Left: CT. Right: PSMA PET, same axial level, 18F-PSMA tracer. Acquired on Siemens Biograph mCT Flow 20. An anonymization step blacked out a rectangle over the head in this scan.
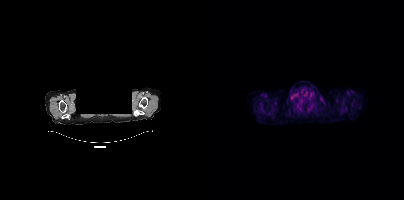
This slice has no annotated PSMA-avid lesion.